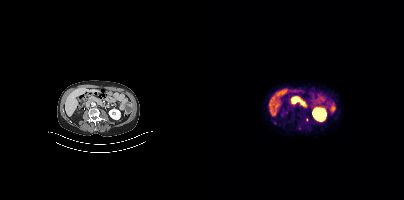
modality: PSMA PET/CT | tracer: 68Ga | view: axial
Coordinates are pixels of the whole 404×200 image, on the PET (right) panel. PSMA-avid tumor lesion bounding box (x0,y0,x1,y1): [291,100,296,103]. Small PSMA-avid focus (2 to 4 PET voxels across) near (center x, center y): (306, 119).